Two-panel axial: CT | PSMA PET, [68Ga]Ga-PSMA-11 tracer. PET matrix 256×256, 2.7 mm in-plane voxel size.
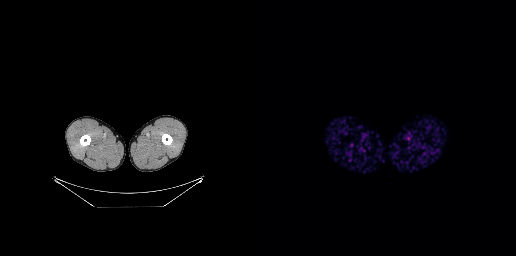
No tumor lesions annotated on this slice.